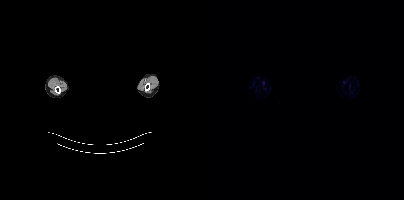
Findings: This slice has no annotated PSMA-avid lesion.
- Two-panel axial: CT | PSMA PET, 18F tracer
- acquired on Siemens Biograph mCT Flow 20
- slice position z = -283 mm
- a rectangular block over the head has been blanked out for de-identification